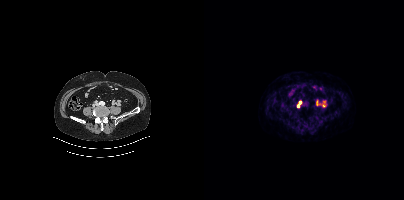
{"modality":"PSMA PET/CT","view":"axial","tracer":"18F","image_size":[404,200],"boxes_on":"pet_panel","coord_format":"x0,y0,x1,y1","lesion_bboxes":[],"small_foci_centers":[[300,102],[298,106]]}